modality: PSMA PET/CT | tracer: 18F | view: axial
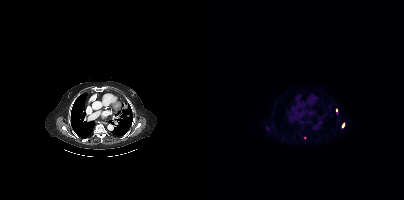
Coordinates are pixels of the whole 404×200 image, on the PET (right) panel. (showing 2 of 3 foci) PSMA-avid tumor lesion bounding box (x0, y0)-(x1, y1): (342, 123)-(344, 127). Small PSMA-avid focus (2 to 4 PET voxels across) near (center x, center y): (336, 110).